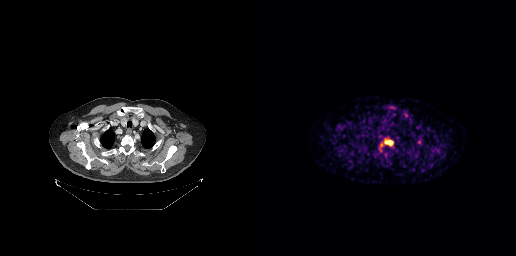
Coordinates are pixels of the whole 516×256 image, on the PET (right) panel. PSMA-avid tumor lesion bounding boxes:
| # | x0 | y0 | x1 | y1 |
|---|---|---|---|---|
| 1 | 379 | 138 | 393 | 151 |
Left: CT. Right: PSMA PET, same axial level, 68Ga tracer. Acquired on GE Discovery 690. PET matrix 256×256, 2.7 mm in-plane voxel size.